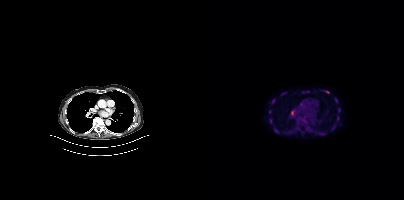
{"modality":"PSMA PET/CT","view":"axial","tracer":"18F-PSMA","image_size":[404,200],"boxes_on":"pet_panel","coord_format":"x0,y0,x1,y1","partial":true,"lesion_bboxes":[[335,98,337,103],[337,116,339,120],[338,108,340,112],[325,91,329,93]],"small_foci_centers":[[270,120],[269,111]]}